modality: PSMA PET/CT | tracer: [18F]PSMA-1007 | view: axial | PET matrix: 200×200
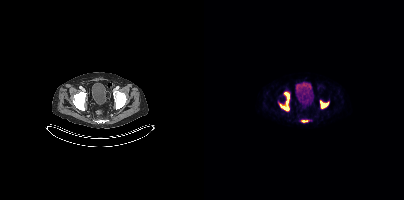
Coordinates are pixels of the whole 404×200 image, on the PET (right) panel. PSMA-avid tumor lesion bounding boxes (x0,y0,x1,y1): [280,92,289,110]; [320,101,328,108]; [302,120,307,122].